modality: PSMA PET/CT | tracer: [18F]PSMA-1007 | view: axial | PET matrix: 200×200
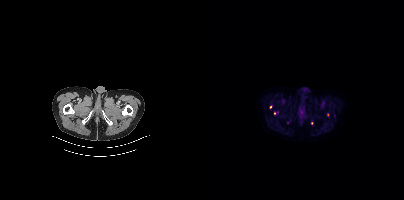
Coordinates are pixels of the whole 404×200 image, on the PET (right) panel. Small PSMA-avid foci (2 to 4 PET voxels across) near (center x, center y): (312, 123) | (274, 113) | (270, 107) | (327, 114).